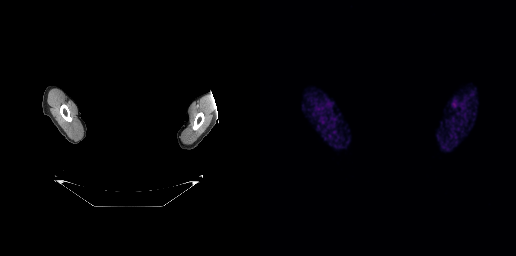
modality: PSMA PET/CT | tracer: [68Ga]Ga-PSMA-11 | view: axial | deidentification: head region blanked (face removed)
This slice has no annotated PSMA-avid lesion.